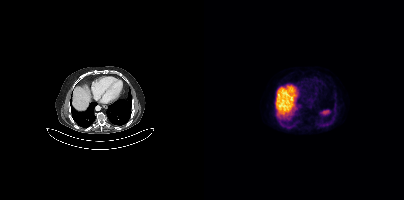
Findings: Negative for PSMA-avid disease on this slice.
- Left: CT. Right: PSMA PET, same axial level, 18F tracer
- slice 249 of 395
- PET matrix 200×200, 4.1 mm in-plane voxel size